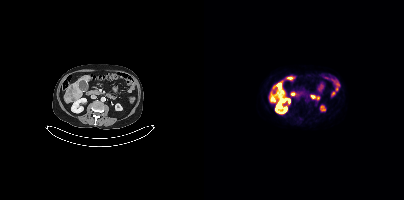
{"image_size":[404,200],"boxes_on":"pet_panel","coord_format":"x0,y0,x1,y1","lesion_bboxes":[[277,82,281,87]],"modality":"PSMA PET/CT","view":"axial","tracer":"18F"}